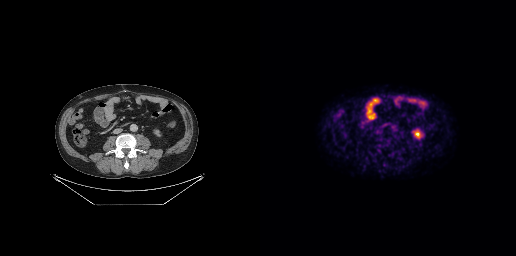
This slice has no annotated PSMA-avid lesion.